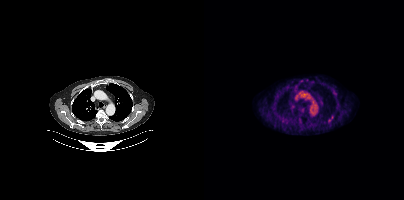
Technique: Paired axial CT (left) and PSMA PET (right), [18F]PSMA-1007 tracer. PET matrix 200×200, 4.1 mm in-plane voxel size.
Findings: Coordinates are pixels of the whole 404×200 image, on the PET (right) panel. (showing 1 of 2 foci) Small PSMA-avid focus (2 to 4 PET voxels across) near (center x, center y): (329, 119).